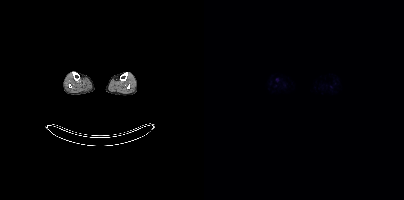
This slice has no annotated PSMA-avid lesion. Two-panel axial: CT | PSMA PET, 18F-PSMA tracer. PET matrix 200×200, 4.1 mm in-plane voxel size.